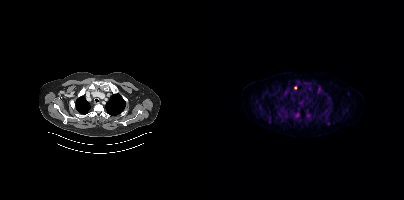
Two-panel axial: CT | PSMA PET, 18F-PSMA tracer. PET matrix 200×200, 4.1 mm in-plane voxel size.
Coordinates are pixels of the whole 404×200 image, on the PET (right) panel. PSMA-avid tumor lesion bounding boxes:
| # | x0 | y0 | x1 | y1 |
|---|---|---|---|---|
| 1 | 292 | 112 | 300 | 119 |
| 2 | 304 | 109 | 310 | 123 |
| 3 | 325 | 93 | 330 | 99 |
| 4 | 317 | 87 | 322 | 93 |
| 5 | 283 | 91 | 287 | 95 |
| 6 | 258 | 106 | 262 | 109 |
Small PSMA-avid foci (2 to 4 PET voxels across) near (center x, center y): (328, 102); (270, 120); (295, 87).